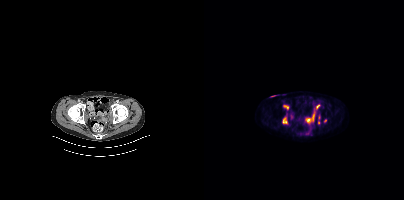
{"modality":"PSMA PET/CT","view":"axial","tracer":"18F","image_size":[404,200],"boxes_on":"pet_panel","coord_format":"x0,y0,x1,y1","partial":true,"lesion_bboxes":[[282,116,287,124],[283,104,288,110]],"small_foci_centers":[[308,120],[317,106]]}